modality: PSMA PET/CT | tracer: [18F]PSMA-1007 | view: axial | PET matrix: 256×256
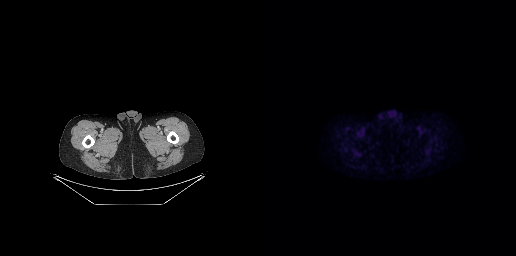
No PSMA-avid tumor lesions on this slice.